De-identified by setting a rectangular region to black.
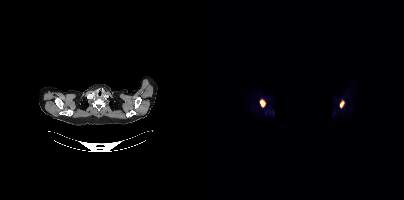
Coordinates are pixels of the whole 404×200 image, on the PET (right) panel. PSMA-avid tumor lesion bounding boxes (x0,y0,x1,y1): [260,99,265,107], [340,101,344,107].